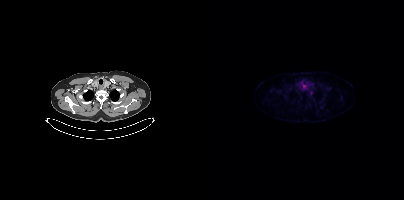
Findings: No PSMA-avid tumor lesions on this slice.
Technique: Two-panel axial: CT | PSMA PET, [68Ga]Ga-PSMA-11 tracer. slice 325 of 399. PET matrix 200×200, 4.1 mm in-plane voxel size.